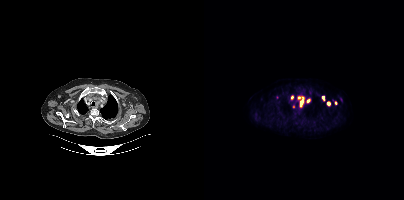
Coordinates are pixels of the whole 404×200 image, on the PET (right) panel. PSMA-avid tumor lesion bounding boxes (x0, y0)-(x1, y1): (297, 96)-(304, 107); (306, 99)-(310, 102); (322, 96)-(324, 100); (291, 95)-(293, 99). Small PSMA-avid foci (2 to 4 PET voxels across) near (center x, center y): (328, 103); (335, 103); (293, 106).